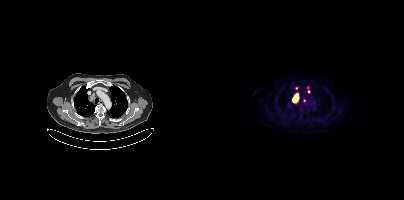
Two-panel axial: CT | PSMA PET, 18F tracer. Acquired on Siemens Biograph mCT Flow 20. Slice 315 of 419. PET matrix 200×200, 4.1 mm in-plane voxel size. Coordinates are pixels of the whole 404×200 image, on the PET (right) panel. PSMA-avid tumor lesion bounding box (x0,y0,x1,y1): [293,95,298,102].